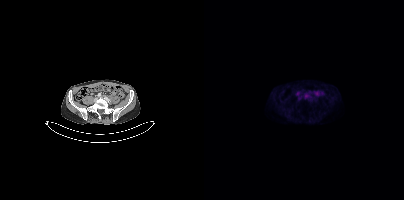
Negative for PSMA-avid disease on this slice.